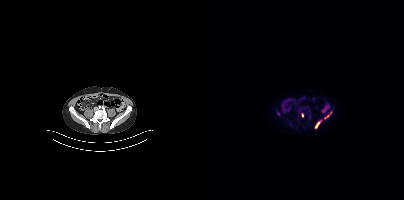
{"modality":"PSMA PET/CT","view":"axial","tracer":"18F-PSMA","image_size":[404,200],"boxes_on":"pet_panel","coord_format":"x0,y0,x1,y1","lesion_bboxes":[[315,120,321,128],[324,114,329,119]],"small_foci_centers":[[302,115]]}